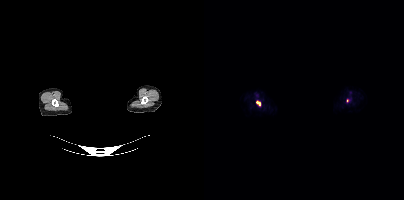
A rectangular block over the head has been blanked out for de-identification. Paired axial CT (left) and PSMA PET (right), [18F]PSMA-1007 tracer. Acquired on Siemens Biograph mCT Flow 20. PET matrix 200×200, 4.1 mm in-plane voxel size.
Coordinates are pixels of the whole 404×200 image, on the PET (right) panel. PSMA-avid tumor lesion bounding boxes (partial; 1 more focus not listed):
| # | x0 | y0 | x1 | y1 |
|---|---|---|---|---|
| 1 | 256 | 101 | 260 | 105 |